Two-panel axial: CT | PSMA PET, 18F-PSMA tracer.
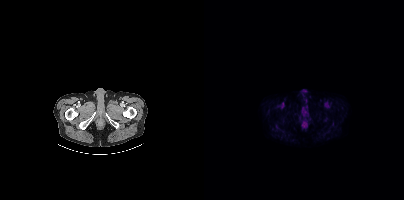
No PSMA-avid tumor lesions on this slice.